Paired axial CT (left) and PSMA PET (right), 18F-PSMA tracer. Slice position z = -1391 mm. PET matrix 200×200, 4.1 mm in-plane voxel size.
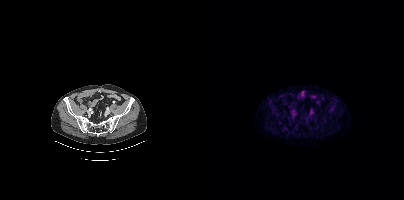
No PSMA-avid tumor lesions on this slice.